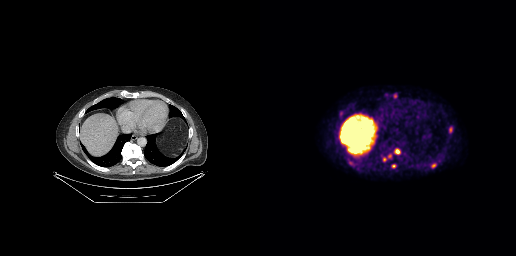
{"modality":"PSMA PET/CT","view":"axial","tracer":"[18F]PSMA-1007","image_size":[516,256],"boxes_on":"pet_panel","coord_format":"x0,y0,x1,y1","partial":true,"lesion_bboxes":[[431,163,436,168],[348,159,354,165],[395,149,399,153],[449,127,452,132]],"small_foci_centers":[[395,95],[393,166],[384,159]]}